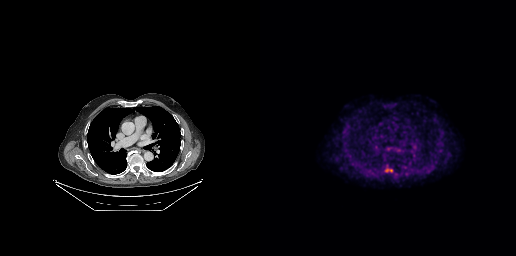
modality: PSMA PET/CT | tracer: [18F]PSMA-1007 | view: axial | PET matrix: 256×256
Coordinates are pixels of the whole 516×256 image, on the PET (right) panel. Small PSMA-avid foci (2 to 4 PET voxels across) near (center x, center y): (387, 170); (391, 170).